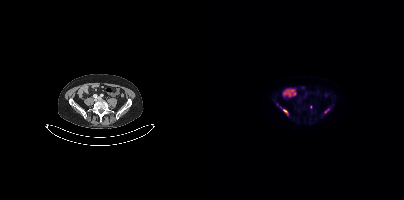
Findings: Coordinates are pixels of the whole 404×200 image, on the PET (right) panel. PSMA-avid tumor lesion bounding boxes (x0, y0)-(x1, y1): (283, 109)-(288, 114) | (324, 109)-(329, 113). Small PSMA-avid focus (2 to 4 PET voxels across) near (center x, center y): (311, 106).
Technique: Two-panel axial: CT | PSMA PET, [18F]PSMA-1007 tracer. PET matrix 200×200, 4.1 mm in-plane voxel size.